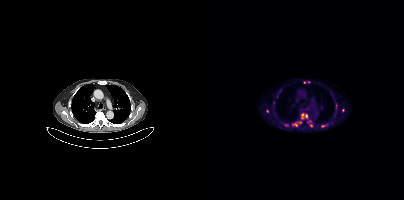
Coordinates are pixels of the whole 404×200 image, on the PET (right) panel. (showing 8 of 12 foci) PSMA-avid tumor lesion bounding boxes (x0,y0,x1,y1): [301,113,303,118] [321,124,327,127] [293,123,297,126]. Small PSMA-avid foci (2 to 4 PET voxels across) near (center x, center y): (306, 115) (267, 111) (311, 125) (304, 82) (342, 109).